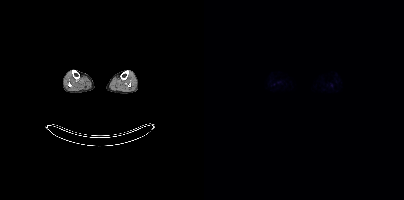
Findings: No tumor lesions annotated on this slice.
Technique: Paired axial CT (left) and PSMA PET (right), 18F-PSMA tracer. acquired on Siemens Biograph mCT Flow 20. slice 219 of 963.